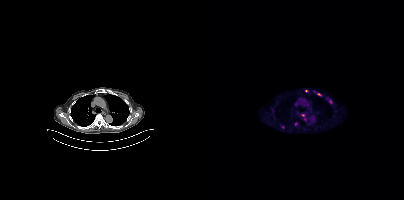
Coordinates are pixels of the whole 404×200 image, on the PET (right) panel. (showing 7 of 9 foci) PSMA-avid tumor lesion bounding box (x1, y1, x2, y2): x1=317 y1=93 x2=321 y2=96. Small PSMA-avid foci (2 to 4 PET voxels across) near (center x, center y): (330, 101) / (306, 91) / (303, 115) / (296, 124) / (282, 127) / (314, 91).